Two-panel axial: CT | PSMA PET, 18F tracer.
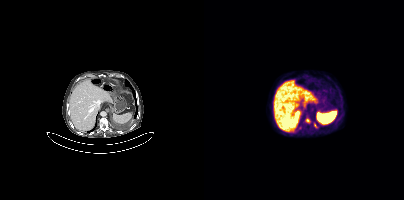
Coordinates are pixels of the whole 404×200 image, on the PET (right) panel. PSMA-avid tumor lesion bounding boxes (x1, y1, x2, y2): x1=306 y1=118 x2=310 y2=122; x1=314 y1=123 x2=316 y2=127. Small PSMA-avid focus (2 to 4 PET voxels across) near (center x, center y): (299, 127).